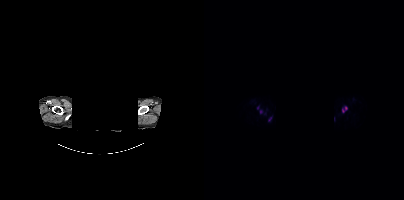
Two-panel axial: CT | PSMA PET, [18F]PSMA-1007 tracer. Slice position z = -1027 mm. PET matrix 200×200, 4.1 mm in-plane voxel size. An anonymization step blacked out a rectangle over the head in this scan. Coordinates are pixels of the whole 404×200 image, on the PET (right) panel. PSMA-avid tumor lesion bounding boxes (x0, y0)-(x1, y1): (342, 106)-(347, 112); (268, 117)-(271, 121). Small PSMA-avid foci (2 to 4 PET voxels across) near (center x, center y): (261, 111); (257, 107).